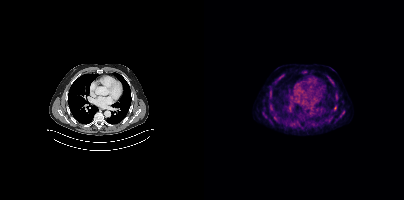
- Left: CT. Right: PSMA PET, same axial level, 18F tracer
- PET matrix 200×200, 4.1 mm in-plane voxel size
Findings: Coordinates are pixels of the whole 404×200 image, on the PET (right) panel. (showing 6 of 7 foci) PSMA-avid tumor lesion bounding boxes (x0,y0,x1,y1): [280,74,284,77]; [330,80,333,84]. Small PSMA-avid foci (2 to 4 PET voxels across) near (center x, center y): (335, 107); (336, 98); (275, 118); (265, 116).